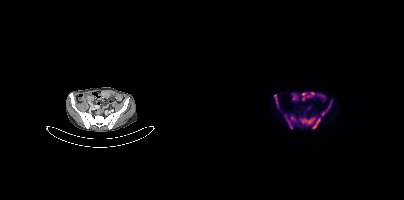
Coordinates are pixels of the whole 404×200 image, on the PET (right) panel. (showing 5 of 6 foci) PSMA-avid tumor lesion bounding boxes (x1, y1, x2, y2): x1=300 y1=117 x2=315 y2=124 / x1=285 y1=116 x2=295 y2=128 / x1=322 y1=100 x2=332 y2=114 / x1=312 y1=118 x2=320 y2=128 / x1=274 y1=94 x2=277 y2=104.
modality: PSMA PET/CT | tracer: 18F-PSMA | view: axial | PET matrix: 200×200